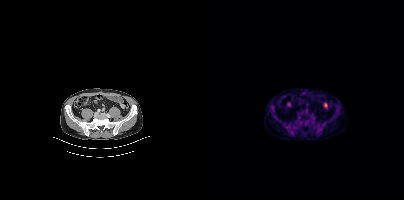
No PSMA-avid tumor lesions on this slice.